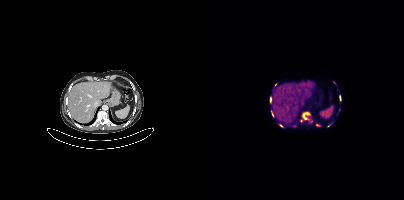
{"modality":"PSMA PET/CT","view":"axial","tracer":"18F-PSMA","image_size":[404,200],"boxes_on":"pet_panel","coord_format":"x0,y0,x1,y1","partial":true,"lesion_bboxes":[[302,112,310,119],[292,124,296,127],[270,97,271,102],[271,111,273,116],[339,96,340,100]],"small_foci_centers":[[317,125],[328,125],[275,84],[281,125]]}